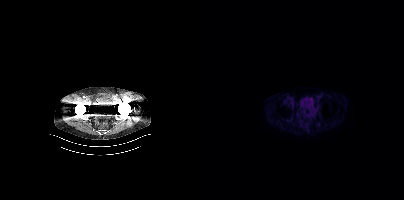
modality: PSMA PET/CT | tracer: 18F-PSMA | view: axial | PET matrix: 200×200
No PSMA-avid tumor lesions on this slice.